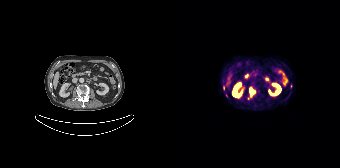
Findings: Coordinates are pixels of the whole 340×168 image, on the PET (right) panel. (showing 2 of 3 foci) PSMA-avid tumor lesion bounding box (x0, y0)-(x1, y1): (247, 87)-(255, 99). Small PSMA-avid focus (2 to 4 PET voxels across) near (center x, center y): (223, 88).
Technique: Two-panel axial: CT | PSMA PET, 68Ga-PSMA tracer. acquired on Siemens Biograph 64-4R TruePoint. slice 94 of 195.